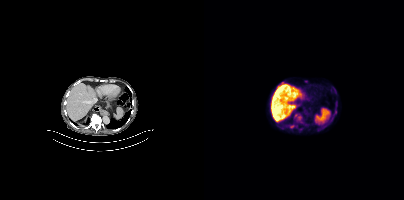
Coordinates are pixels of the whole 404×200 image, on the PET (right) panel. (showing 3 of 4 foci) Small PSMA-avid foci (2 to 4 PET voxels across) near (center x, center y): (299, 117) (295, 115) (292, 126).